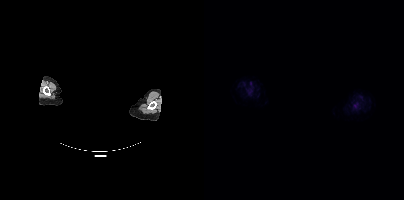
Any black rectangle over the head is a privacy mask, not anatomy. Paired axial CT (left) and PSMA PET (right), [18F]PSMA-1007 tracer. PET matrix 200×200, 4.1 mm in-plane voxel size. This slice has no annotated PSMA-avid lesion.